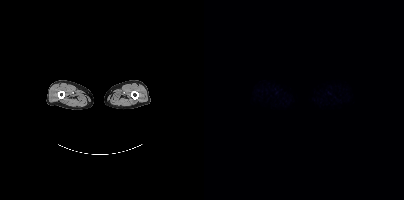
No PSMA-avid tumor lesions on this slice. Left: CT. Right: PSMA PET, same axial level, 18F-PSMA tracer. Acquired on Siemens Biograph mCT Flow 20. Slice 23 of 508. PET matrix 200×200, 4.1 mm in-plane voxel size.